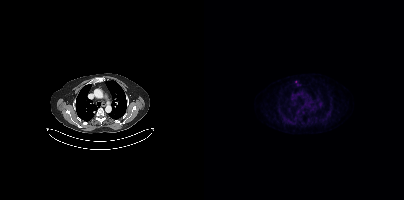
Paired axial CT (left) and PSMA PET (right), 18F tracer. Acquired on Siemens Biograph mCT Flow 20. Only PSMA-avid lesion pieces thinner than 2 PET voxels on this slice (not listed).